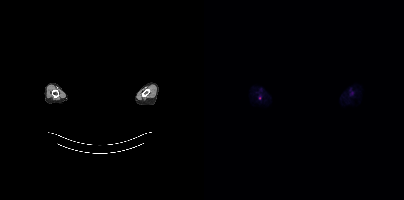
{"modality":"PSMA PET/CT","view":"axial","tracer":"18F","image_size":[404,200],"boxes_on":"pet_panel","coord_format":"x0,y0,x1,y1","de-identification":"privacy mask over head","lesion_bboxes":[],"small_foci_centers":[[259,98]]}